Technique: Paired axial CT (left) and PSMA PET (right), 18F-PSMA tracer. acquired on Siemens Biograph mCT Flow 20.
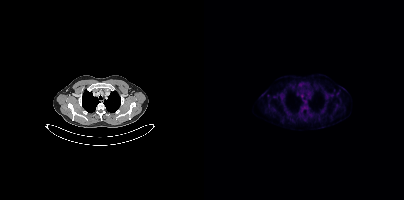
Findings: Coordinates are pixels of the whole 404×200 image, on the PET (right) panel. (showing 1 of 2 foci) Small PSMA-avid focus (2 to 4 PET voxels across) near (center x, center y): (339, 91).